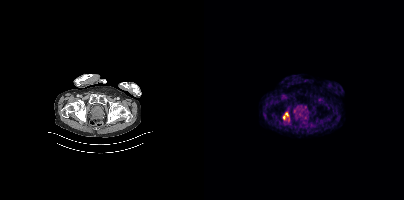
- Paired axial CT (left) and PSMA PET (right), 18F-PSMA tracer
Findings: Coordinates are pixels of the whole 404×200 image, on the PET (right) panel. PSMA-avid tumor lesion bounding box (x1, y1, x2, y2): x1=283 y1=112 x2=288 y2=119.